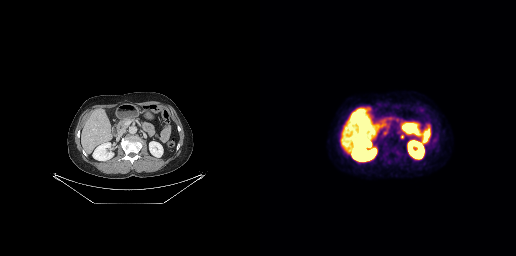
- Left: CT. Right: PSMA PET, same axial level, [18F]PSMA-1007 tracer
- acquired on GE Discovery 690
Findings: Coordinates are pixels of the whole 516×256 image, on the PET (right) panel. (showing 1 of 2 foci) Small PSMA-avid focus (2 to 4 PET voxels across) near (center x, center y): (402, 136).